- Paired axial CT (left) and PSMA PET (right), 18F tracer
- acquired on Siemens Biograph mCT Flow 20
- slice position z = -464 mm
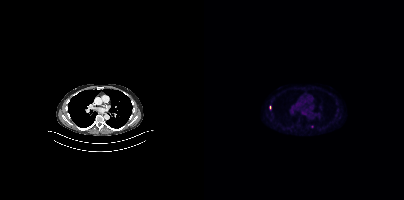
Findings: Coordinates are pixels of the whole 404×200 image, on the PET (right) panel. Small PSMA-avid foci (2 to 4 PET voxels across) near (center x, center y): (312, 126) (270, 107).